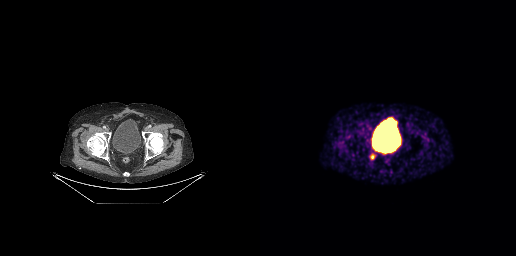
Paired axial CT (left) and PSMA PET (right), 68Ga tracer. PET matrix 256×256, 2.7 mm in-plane voxel size. Coordinates are pixels of the whole 516×256 image, on the PET (right) panel. Small PSMA-avid focus (2 to 4 PET voxels across) near (center x, center y): (372, 156).